Left: CT. Right: PSMA PET, same axial level, 18F tracer. PET matrix 200×200, 4.1 mm in-plane voxel size.
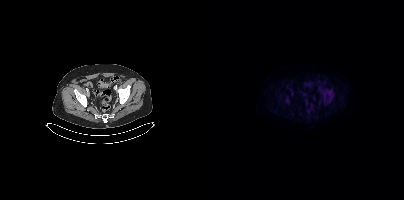
This slice has no annotated PSMA-avid lesion.